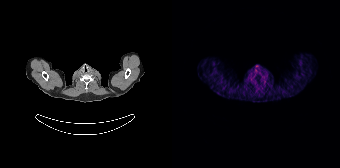
Technique: Two-panel axial: CT | PSMA PET, 68Ga-PSMA tracer. acquired on Siemens Biograph 64-4R TruePoint. PET matrix 168×168, 4.1 mm in-plane voxel size.
Findings: This slice has no annotated PSMA-avid lesion.